- Paired axial CT (left) and PSMA PET (right), [18F]PSMA-1007 tracer
- acquired on Siemens Biograph mCT Flow 20
- slice position z = -962 mm
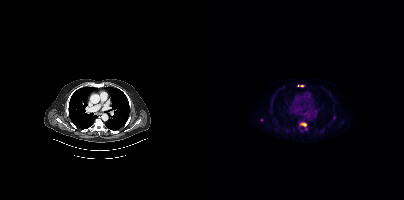
Findings: Coordinates are pixels of the whole 404×200 image, on the PET (right) panel. (showing 3 of 5 foci) PSMA-avid tumor lesion bounding box (x0, y0)-(x1, y1): (299, 123)-(307, 129). Small PSMA-avid foci (2 to 4 PET voxels across) near (center x, center y): (334, 117); (302, 85).